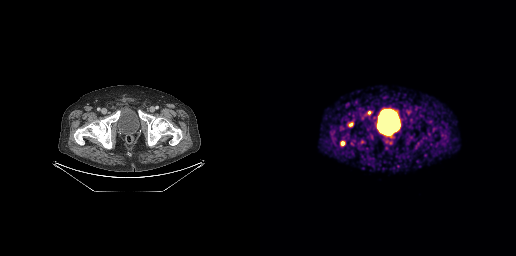
Paired axial CT (left) and PSMA PET (right), [68Ga]Ga-PSMA-11 tracer. PET matrix 256×256, 2.7 mm in-plane voxel size. Coordinates are pixels of the whole 516×256 image, on the PET (right) panel. PSMA-avid tumor lesion bounding box (x0, y0)-(x1, y1): (367, 111)-(371, 114). Small PSMA-avid foci (2 to 4 PET voxels across) near (center x, center y): (342, 143) / (350, 124).